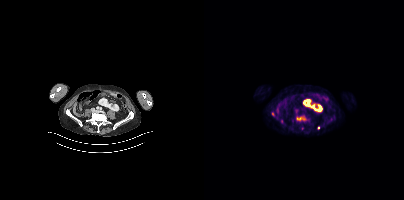
modality: PSMA PET/CT | tracer: 18F | view: axial
Coordinates are pixels of the whole 404×200 image, on the PET (right) panel. PSMA-avid tumor lesion bounding box (x1, y1, x2, y2): x1=297 y1=117 x2=305 y2=120. Small PSMA-avid foci (2 to 4 PET voxels across) near (center x, center y): (281, 121) / (318, 127).